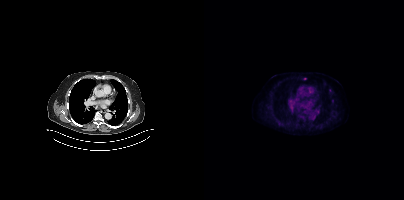
Coordinates are pixels of the whole 404×200 image, on the PET (right) panel. (showing 1 of 2 foci) Small PSMA-avid focus (2 to 4 PET voxels across) near (center x, center y): (304, 78).